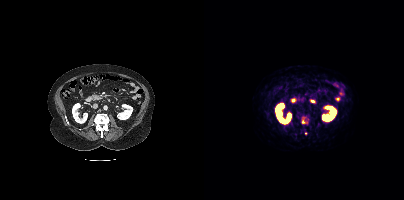
Left: CT. Right: PSMA PET, same axial level, [68Ga]Ga-PSMA-11 tracer. Coordinates are pixels of the whole 404×200 image, on the PET (right) panel. (showing 2 of 3 foci) PSMA-avid tumor lesion bounding box (x0, y0)-(x1, y1): (302, 119)-(307, 123). Small PSMA-avid focus (2 to 4 PET voxels across) near (center x, center y): (306, 133).